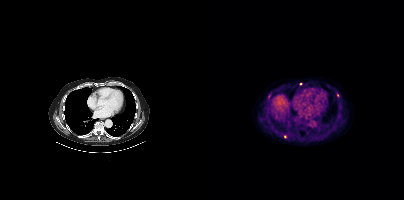
- Left: CT. Right: PSMA PET, same axial level, [18F]PSMA-1007 tracer
- acquired on Siemens Biograph mCT Flow 20
Findings: Coordinates are pixels of the whole 404×200 image, on the PET (right) panel. PSMA-avid tumor lesion bounding box (x0,y0,x1,y1): [268,94,270,98]. Small PSMA-avid foci (2 to 4 PET voxels across) near (center x, center y): (285, 136) (337, 95) (300, 83).